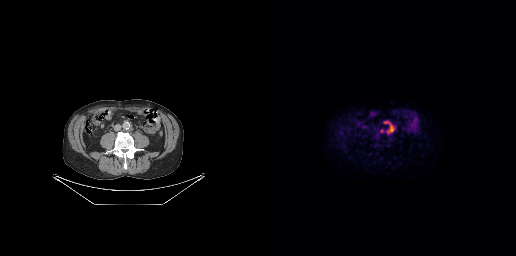
Two-panel axial: CT | PSMA PET, [18F]PSMA-1007 tracer. Slice 110 of 263. PET matrix 256×256, 2.7 mm in-plane voxel size.
Coordinates are pixels of the whole 516×256 image, on the PET (right) panel. PSMA-avid tumor lesion bounding boxes:
| # | x0 | y0 | x1 | y1 |
|---|---|---|---|---|
| 1 | 384 | 121 | 394 | 134 |
Small PSMA-avid focus (2 to 4 PET voxels across) near (center x, center y): (381, 130).